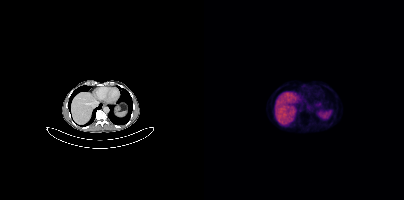
modality: PSMA PET/CT | tracer: 68Ga | view: axial
Negative for PSMA-avid disease on this slice.